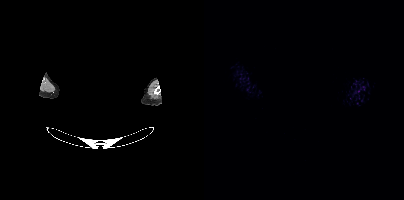
Paired axial CT (left) and PSMA PET (right), 18F-PSMA tracer. Acquired on Siemens Biograph mCT Flow 20. Slice position z = -251 mm. PET matrix 200×200, 4.1 mm in-plane voxel size. Facial anatomy redacted by setting a rectangular region of the head to black. No tumor lesions annotated on this slice.